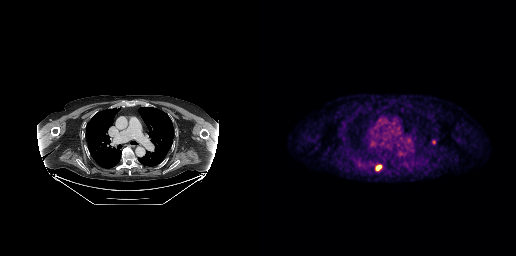
Coordinates are pixels of the whole 516×256 image, on the PET (right) panel. PSMA-avid tumor lesion bounding boxes:
| # | x0 | y0 | x1 | y1 |
|---|---|---|---|---|
| 1 | 375 | 164 | 382 | 171 |
| 2 | 432 | 140 | 435 | 144 |
Left: CT. Right: PSMA PET, same axial level, 18F tracer. Slice 197 of 263. PET matrix 256×256, 2.7 mm in-plane voxel size.